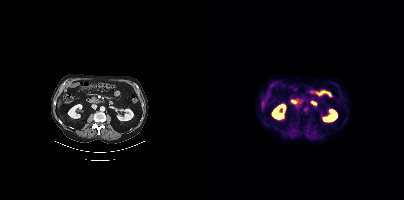
Negative for PSMA-avid disease on this slice.